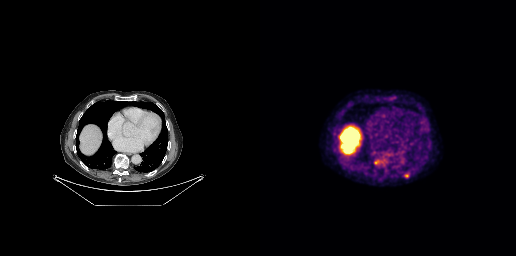
Coordinates are pixels of the whole 516×256 image, on the PET (right) panel. PSMA-avid tumor lesion bounding boxes (x1, y1, x2, y2): x1=374 y1=159 x2=380 y2=165 | x1=391 y1=97 x2=395 y2=99. Small PSMA-avid foci (2 to 4 PET voxels across) near (center x, center y): (406, 175) | (427, 121).